Paired axial CT (left) and PSMA PET (right), 18F-PSMA tracer. Slice 1 of 165. PET matrix 168×168, 4.1 mm in-plane voxel size.
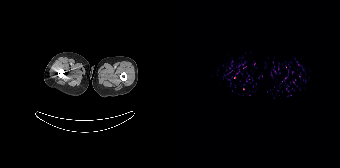
This slice has no annotated PSMA-avid lesion.